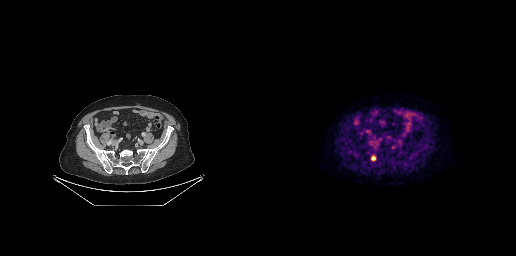
Findings: Coordinates are pixels of the whole 516×256 image, on the PET (right) panel. (showing 1 of 2 foci) Small PSMA-avid focus (2 to 4 PET voxels across) near (center x, center y): (373, 158).
Technique: Two-panel axial: CT | PSMA PET, 18F-PSMA tracer. PET matrix 256×256, 2.7 mm in-plane voxel size.